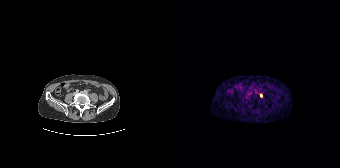
{"modality":"PSMA PET/CT","view":"axial","tracer":"68Ga","image_size":[340,168],"boxes_on":"pet_panel","coord_format":"x0,y0,x1,y1","partial":true,"lesion_bboxes":[]}